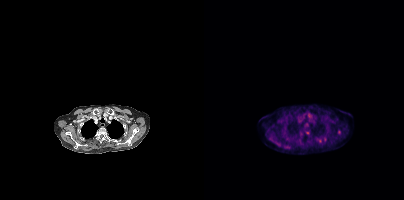
Left: CT. Right: PSMA PET, same axial level, [18F]PSMA-1007 tracer. Slice 310 of 389.
Coordinates are pixels of the whole 404×200 image, on the PET (right) panel. PSMA-avid tumor lesion bounding boxes:
| # | x0 | y0 | x1 | y1 |
|---|---|---|---|---|
| 1 | 338 | 130 | 340 | 134 |
Small PSMA-avid foci (2 to 4 PET voxels across) near (center x, center y): (319, 140); (325, 139); (307, 132); (301, 134).